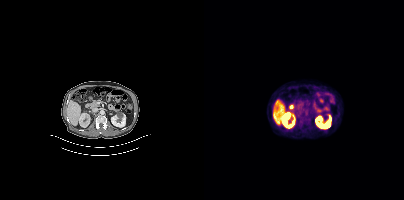
- Paired axial CT (left) and PSMA PET (right), 18F tracer
- acquired on Siemens Biograph mCT Flow 20
- slice position z = -737 mm
Findings: No tumor lesions annotated on this slice.